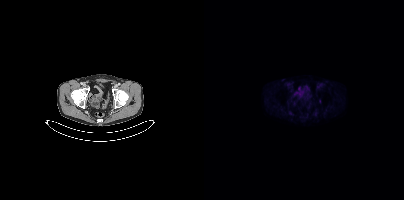
Technique: Two-panel axial: CT | PSMA PET, 18F-PSMA tracer. PET matrix 200×200, 4.1 mm in-plane voxel size.
Findings: Coordinates are pixels of the whole 404×200 image, on the PET (right) panel. Small PSMA-avid focus (2 to 4 PET voxels across) near (center x, center y): (319, 101).